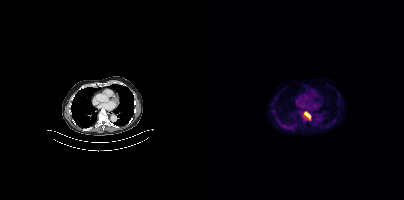
Findings: Coordinates are pixels of the whole 404×200 image, on the PET (right) panel. PSMA-avid tumor lesion bounding box (x0,y0,x1,y1): [304,111,310,120].
- Left: CT. Right: PSMA PET, same axial level, [18F]PSMA-1007 tracer
- acquired on Siemens Biograph mCT Flow 20